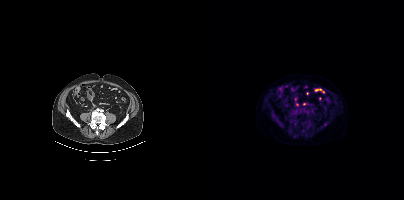
{"modality":"PSMA PET/CT","view":"axial","tracer":"18F","image_size":[404,200],"boxes_on":"pet_panel","coord_format":"x0,y0,x1,y1","psma_avid_lesions":false}